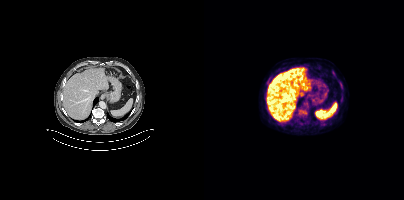
Technique: Two-panel axial: CT | PSMA PET, 18F tracer. acquired on Siemens Biograph mCT Flow 20. slice position z = 1506 mm. PET matrix 200×200, 4.1 mm in-plane voxel size.
Findings: Coordinates are pixels of the whole 404×200 image, on the PET (right) panel. PSMA-avid tumor lesion bounding box (x0, y0)-(x1, y1): (332, 71)-(334, 75).